Technique: Two-panel axial: CT | PSMA PET, 18F-PSMA tracer. acquired on GE Discovery 690. slice 78 of 263.
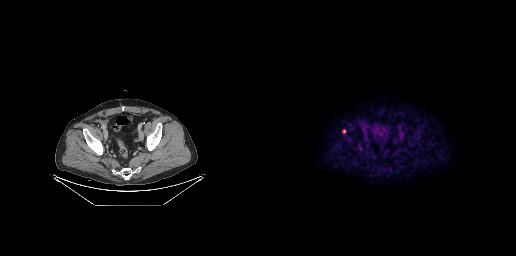
Findings: Coordinates are pixels of the whole 516×256 image, on the PET (right) panel. Small PSMA-avid focus (2 to 4 PET voxels across) near (center x, center y): (344, 131).